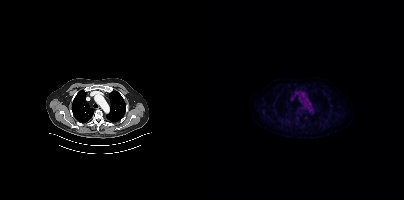
Technique: Two-panel axial: CT | PSMA PET, 18F tracer. slice 354 of 466. PET matrix 200×200, 4.1 mm in-plane voxel size.
Findings: No tumor lesions annotated on this slice.